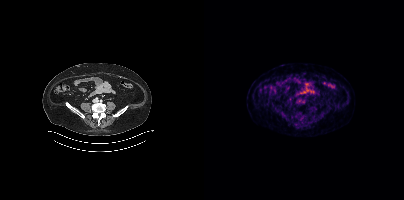
Negative for PSMA-avid disease on this slice.
modality: PSMA PET/CT | tracer: 18F-PSMA | view: axial | PET matrix: 200×200